Paired axial CT (left) and PSMA PET (right), [18F]PSMA-1007 tracer.
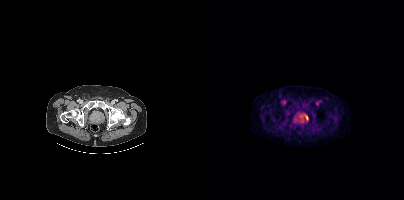
Coordinates are pixels of the whole 404×200 image, on the PET (right) panel. PSMA-avid tumor lesion bounding boxes (partial; 1 more focus not listed):
| # | x0 | y0 | x1 | y1 |
|---|---|---|---|---|
| 1 | 300 | 113 | 308 | 121 |